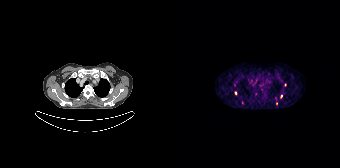
modality: PSMA PET/CT | tracer: 68Ga-PSMA | view: axial
Coordinates are pixels of the whole 340×168 image, on the PET (right) panel. (showing 4 of 6 foci) Small PSMA-avid foci (2 to 4 PET voxels across) near (center x, center y): (276, 103); (234, 85); (235, 93); (242, 102).